Technique: Paired axial CT (left) and PSMA PET (right), [18F]PSMA-1007 tracer. acquired on Siemens Biograph 64-4R TruePoint. slice position z = -1096 mm.
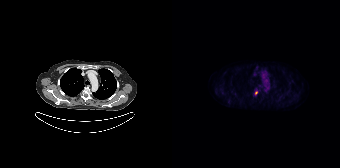
Findings: Coordinates are pixels of the whole 340×168 image, on the PET (right) panel. PSMA-avid tumor lesion bounding box (x0, y0)-(x1, y1): (254, 90)-(258, 94).